Left: CT. Right: PSMA PET, same axial level, 68Ga tracer.
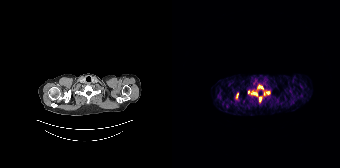
Coordinates are pixels of the whole 340×168 image, on the PET (right) panel. PSMA-avid tumor lesion bounding boxes (partial; 1 more focus not listed):
| # | x0 | y0 | x1 | y1 |
|---|---|---|---|---|
| 1 | 251 | 92 | 257 | 95 |
| 2 | 258 | 85 | 263 | 89 |
| 3 | 259 | 97 | 261 | 101 |
| 4 | 236 | 93 | 238 | 97 |
Small PSMA-avid foci (2 to 4 PET voxels across) near (center x, center y): (267, 92); (248, 92).